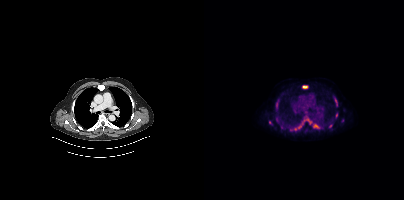
Two-panel axial: CT | PSMA PET, 18F tracer. Coordinates are pixels of the whole 404×200 image, on the PET (right) panel. (showing 11 of 12 foci) PSMA-avid tumor lesion bounding boxes (x0,y0,x1,y1): [308,119,320,128], [290,125,301,131], [333,96,337,106], [302,85,307,88], [276,100,278,108], [302,119,306,123], [335,112,338,116]. Small PSMA-avid foci (2 to 4 PET voxels across) near (center x, center y): (330, 125), (270, 122), (281, 126), (276, 119).